Left: CT. Right: PSMA PET, same axial level, 18F-PSMA tracer. PET matrix 256×256, 2.7 mm in-plane voxel size.
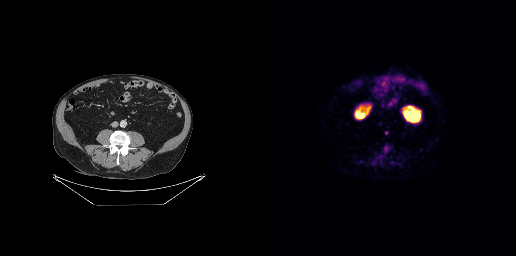
Coordinates are pixels of the whole 516×256 image, on the PET (right) panel. PSMA-avid tumor lesion bounding box (x0,y0,x1,y1): [384,146,388,152]. Small PSMA-avid focus (2 to 4 PET voxels across) near (center x, center y): (386, 132).